Technique: Two-panel axial: CT | PSMA PET, 18F-PSMA tracer. slice position z = 142 mm. PET matrix 200×200, 4.1 mm in-plane voxel size.
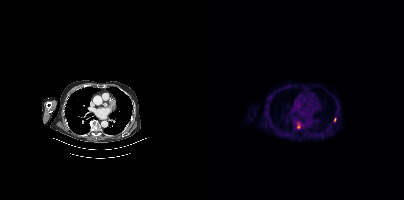
Findings: Coordinates are pixels of the whole 404×200 image, on the PET (right) panel. Small PSMA-avid foci (2 to 4 PET voxels across) near (center x, center y): (299, 126); (335, 119).